Two-panel axial: CT | PSMA PET, [18F]PSMA-1007 tracer. Slice position z = -1448 mm.
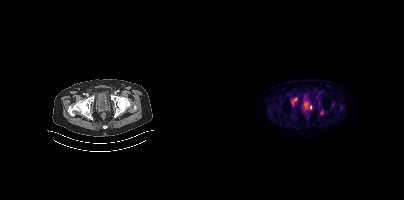
Coordinates are pixels of the whole 404×200 image, on the PET (right) panel. PSMA-avid tumor lesion bounding boxes (partial; 3 more foci not listed):
| # | x0 | y0 | x1 | y1 |
|---|---|---|---|---|
| 1 | 303 | 102 | 308 | 107 |
| 2 | 291 | 98 | 296 | 104 |
Small PSMA-avid focus (2 to 4 PET voxels across) near (center x, center y): (310, 107).